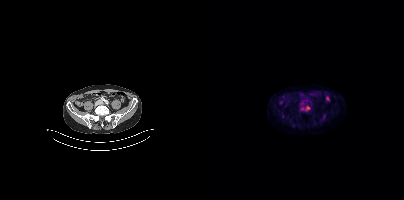
{"modality":"PSMA PET/CT","view":"axial","tracer":"18F","image_size":[404,200],"boxes_on":"pet_panel","coord_format":"x0,y0,x1,y1","lesion_bboxes":[[305,106,309,110]],"small_foci_centers":[[293,124],[324,116],[302,108],[282,116]]}